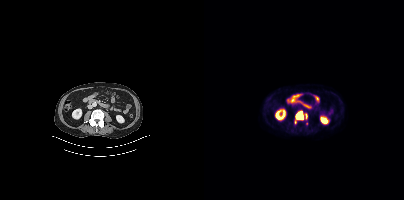
Left: CT. Right: PSMA PET, same axial level, 18F tracer. Acquired on Siemens Biograph mCT Flow 20. Slice position z = -726 mm. Coordinates are pixels of the whole 404×200 image, on the PET (right) panel. (showing 1 of 3 foci) PSMA-avid tumor lesion bounding box (x0,y0,x1,y1): [296,111,303,119].